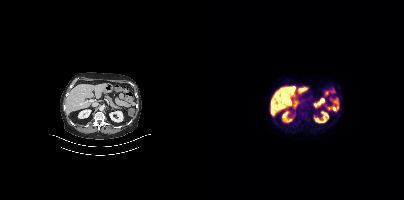
This slice has no annotated PSMA-avid lesion.